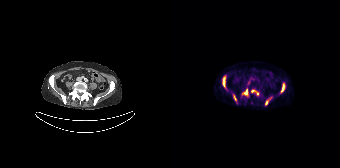
Two-panel axial: CT | PSMA PET, 68Ga tracer. Coordinates are pixels of the whole 340×168 image, on the PET (right) panel. PSMA-avid tumor lesion bounding boxes (x1, y1, x2, y2): x1=222 y1=75 x2=225 y2=88 / x1=243 y1=89 x2=248 y2=96 / x1=251 y1=88 x2=259 y2=95 / x1=281 y1=83 x2=284 y2=92 / x1=265 y1=97 x2=271 y2=105 / x1=233 y1=95 x2=236 y2=100.